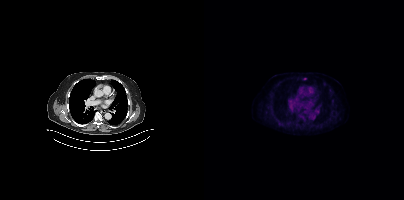
Coordinates are pixels of the whole 404×200 image, on the PET (right) panel. Small PSMA-avid focus (2 to 4 PET voxels across) near (center x, center y): (304, 78). Paired axial CT (left) and PSMA PET (right), 18F tracer. Slice position z = -1044 mm. PET matrix 200×200, 4.1 mm in-plane voxel size.